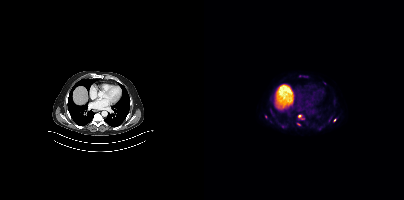
{"modality":"PSMA PET/CT","view":"axial","tracer":"18F-PSMA","image_size":[404,200],"boxes_on":"pet_panel","coord_format":"x0,y0,x1,y1","partial":true,"lesion_bboxes":[],"small_foci_centers":[[299,116],[334,120],[298,124]]}